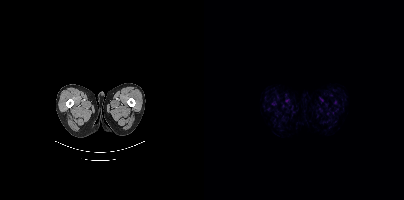
Technique: Two-panel axial: CT | PSMA PET, 18F tracer. acquired on Siemens Biograph mCT Flow 20. PET matrix 200×200, 4.1 mm in-plane voxel size.
Findings: No PSMA-avid tumor lesions on this slice.